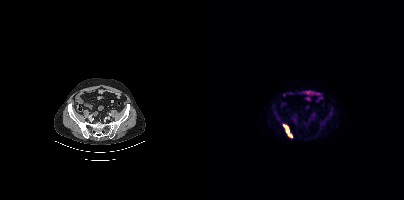
modality: PSMA PET/CT | tracer: 18F | view: axial
Coordinates are pixels of the whole 404×200 image, on the PET (right) panel. PSMA-avid tumor lesion bounding box (x1, y1, x2, y2): x1=283 y1=124 x2=292 y2=137.